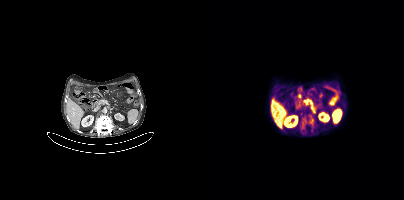
Coordinates are pixels of the whole 404×200 image, on the PET (right) panel. PSMA-avid tumor lesion bounding boxes (x0, y0)-(x1, y1): (302, 117)-(313, 127) / (297, 93)-(301, 99) / (301, 107)-(305, 109). Small PSMA-avid foci (2 to 4 PET voxels across) near (center x, center y): (301, 113) / (320, 95) / (306, 103).